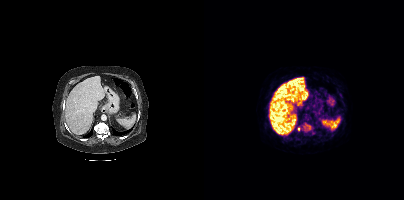
Coordinates are pixels of the whole 404×200 image, on the PET (right) panel. PSMA-avid tumor lesion bounding box (x0, y0)-(x1, y1): (306, 125)-(310, 129). Small PSMA-avid foci (2 to 4 PET voxels across) near (center x, center y): (298, 128) / (304, 127).